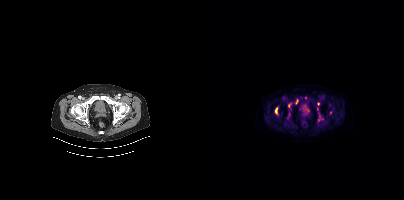
{"image_size":[404,200],"boxes_on":"pet_panel","coord_format":"x0,y0,x1,y1","lesion_bboxes":[[275,107,277,114],[318,118,323,122],[295,99,298,104],[288,103,292,107],[317,107,318,111]],"small_foci_centers":[[307,110],[289,113],[305,97],[318,103],[330,112]],"modality":"PSMA PET/CT","view":"axial","tracer":"18F"}